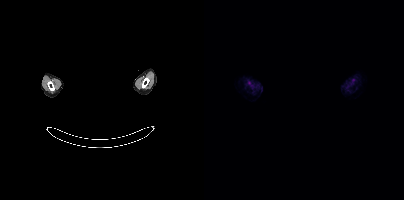
Findings: No PSMA-avid tumor lesions on this slice.
- Paired axial CT (left) and PSMA PET (right), 18F tracer
- the face region was removed for patient privacy by blanking a rectangle over the head